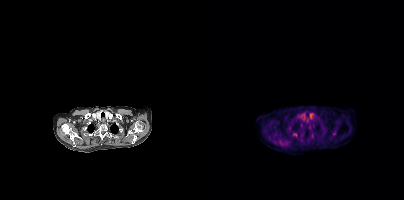
{"image_size":[404,200],"boxes_on":"pet_panel","coord_format":"x0,y0,x1,y1","lesion_bboxes":[[293,133,297,136]],"small_foci_centers":[[312,135],[334,133]],"modality":"PSMA PET/CT","view":"axial","tracer":"18F"}